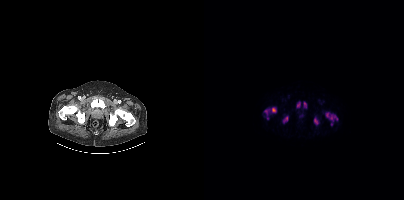
Findings: Coordinates are pixels of the whole 404×200 image, on the PET (right) panel. PSMA-avid tumor lesion bounding boxes (x0,y0,x1,y1): [325,112,338,121] [264,107,276,119] [314,117,318,124] [296,101,300,107] [283,116,288,122] [303,101,307,107]. Small PSMA-avid focus (2 to 4 PET voxels across) near (center x, center y): (331, 124).
Technique: Two-panel axial: CT | PSMA PET, 18F tracer. acquired on Siemens Biograph mCT Flow 20. slice position z = -1659 mm.